Technique: Left: CT. Right: PSMA PET, same axial level, 18F-PSMA tracer. PET matrix 200×200, 4.1 mm in-plane voxel size.
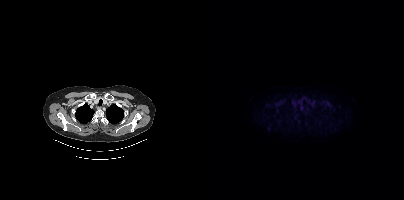
Findings: No PSMA-avid tumor lesions on this slice.